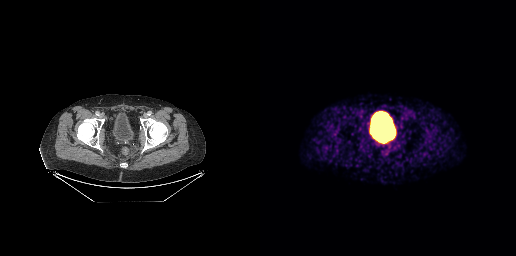
Two-panel axial: CT | PSMA PET, 68Ga-PSMA tracer. PET matrix 256×256, 2.7 mm in-plane voxel size. Negative for PSMA-avid disease on this slice.